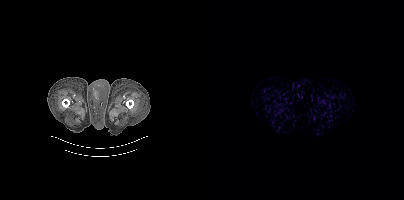
modality: PSMA PET/CT | tracer: [18F]PSMA-1007 | view: axial
No tumor lesions annotated on this slice.